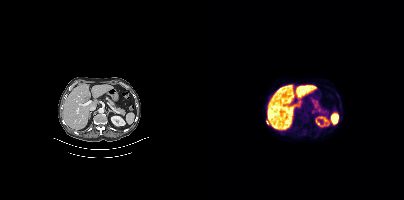
Findings: Coordinates are pixels of the whole 404×200 image, on the PET (right) panel. Small PSMA-avid focus (2 to 4 PET voxels across) near (center x, center y): (267, 122).
- Left: CT. Right: PSMA PET, same axial level, 18F-PSMA tracer
- slice 223 of 452
- PET matrix 200×200, 4.1 mm in-plane voxel size